Paired axial CT (left) and PSMA PET (right), [68Ga]Ga-PSMA-11 tracer. Slice 158 of 195. PET matrix 168×168, 4.1 mm in-plane voxel size.
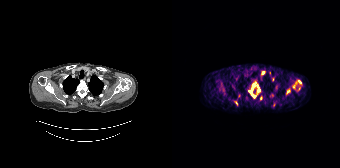
Coordinates are pixels of the whole 340×168 image, on the PET (right) panel. PSMA-avid tumor lesion bounding boxes (partial; 2 more foci not listed):
| # | x0 | y0 | x1 | y1 |
|---|---|---|---|---|
| 1 | 249 | 81 | 260 | 97 |
Small PSMA-avid foci (2 to 4 PET voxels across) near (center x, center y): (263, 72); (299, 81); (288, 91); (273, 103); (260, 98); (236, 103); (272, 79).